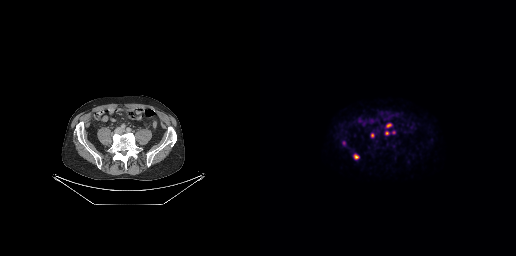
Coordinates are pixels of the whole 516×256 image, on the PET (right) panel. (showing 5 of 6 foci) PSMA-avid tumor lesion bounding boxes (x1, y1, x2, y2): x1=354 y1=154 x2=359 y2=159 / x1=386 y1=123 x2=392 y2=127 / x1=371 y1=133 x2=374 y2=137 / x1=385 y1=131 x2=389 y2=135. Small PSMA-avid focus (2 to 4 PET voxels across) near (center x, center y): (393, 132). Left: CT. Right: PSMA PET, same axial level, 18F-PSMA tracer. Slice position z = -529 mm. PET matrix 256×256, 2.7 mm in-plane voxel size.